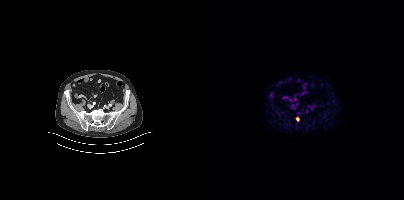
modality: PSMA PET/CT | tracer: [18F]PSMA-1007 | view: axial | PET matrix: 200×200
Coordinates are pixels of the whole 404×200 image, on the PET (right) panel. PSMA-avid tumor lesion bounding box (x0,y0,x1,y1): [296,117,299,121]. Small PSMA-avid focus (2 to 4 PET voxels across) near (center x, center y): (270, 94).